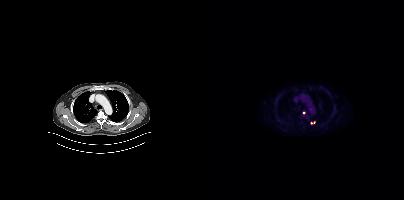
{"modality":"PSMA PET/CT","view":"axial","tracer":"[18F]PSMA-1007","image_size":[404,200],"boxes_on":"pet_panel","coord_format":"x0,y0,x1,y1","partial":true,"lesion_bboxes":[]}